- Left: CT. Right: PSMA PET, same axial level, 18F tracer
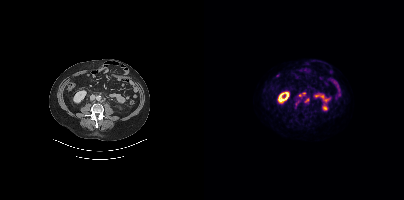
Findings: Coordinates are pixels of the whole 404×200 image, on the PET (right) panel. PSMA-avid tumor lesion bounding boxes (x1, y1, x2, y2): x1=298 y1=92 x2=306 y2=97 / x1=305 y1=99 x2=309 y2=102 / x1=296 y1=100 x2=299 y2=104.